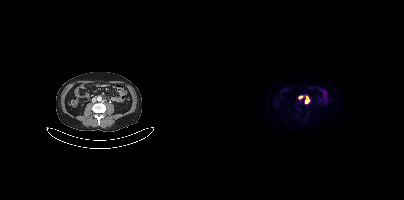
Technique: Two-panel axial: CT | PSMA PET, [68Ga]Ga-PSMA-11 tracer. slice position z = -1313 mm.
Findings: Coordinates are pixels of the whole 404×200 image, on the PET (right) panel. Small PSMA-avid foci (2 to 4 PET voxels across) near (center x, center y): (307, 100); (305, 96); (300, 97).